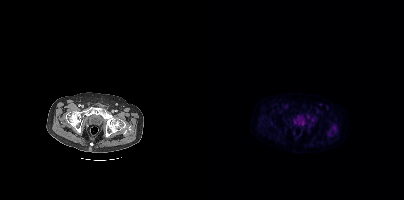
{"modality":"PSMA PET/CT","view":"axial","tracer":"18F","image_size":[404,200],"boxes_on":"pet_panel","coord_format":"x0,y0,x1,y1","psma_avid_lesions":false}